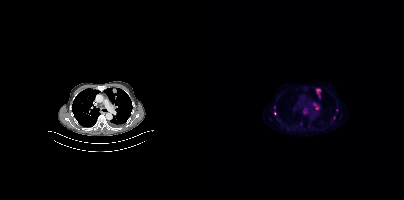
modality: PSMA PET/CT | tracer: [18F]PSMA-1007 | view: axial
Coordinates are pixels of the whole 404×200 image, on the PET (right) panel. (showing 5 of 8 foci) PSMA-avid tumor lesion bounding boxes (x0, y0)-(x1, y1): (312, 102)-(319, 109); (316, 88)-(320, 98); (303, 108)-(307, 113). Small PSMA-avid foci (2 to 4 PET voxels across) near (center x, center y): (274, 107); (300, 123).